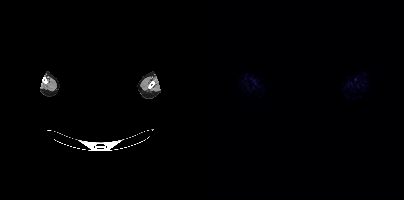
- the face region was removed for patient privacy by blanking a rectangle over the head
- Paired axial CT (left) and PSMA PET (right), 18F-PSMA tracer
- acquired on Siemens Biograph mCT Flow 20
- slice position z = -804 mm
Findings: No tumor lesions annotated on this slice.